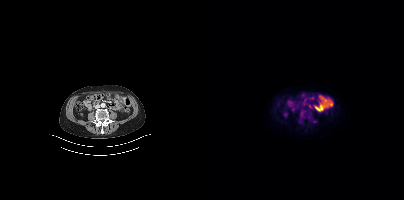
Only PSMA-avid lesion pieces thinner than 2 PET voxels on this slice (not listed). Paired axial CT (left) and PSMA PET (right), 18F-PSMA tracer.